Technique: Left: CT. Right: PSMA PET, same axial level, [18F]PSMA-1007 tracer. PET matrix 200×200, 4.1 mm in-plane voxel size.
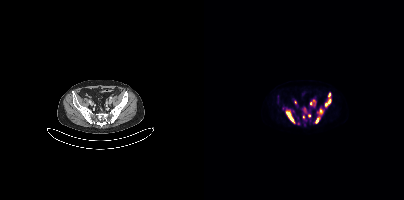
Findings: Coordinates are pixels of the whole 404×200 image, on the PET (right) panel. PSMA-avid tumor lesion bounding boxes (x0,y0,x1,y1): [286,110,295,123] [325,99,330,106] [319,109,322,114] [313,99,316,104] [316,117,319,122]. Small PSMA-avid foci (2 to 4 PET voxels across) near (center x, center y): (329, 94) (295, 102) (303, 116) (310, 103) (309, 116) (304, 108) (298, 123).